- Paired axial CT (left) and PSMA PET (right), [68Ga]Ga-PSMA-11 tracer
- acquired on Siemens Biograph mCT Flow 20
- slice position z = -1028 mm
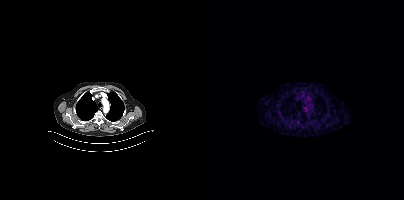
Findings: No PSMA-avid tumor lesions on this slice.